Paired axial CT (left) and PSMA PET (right), 18F-PSMA tracer. Acquired on Siemens Biograph 64-4R TruePoint. Slice position z = -1320 mm.
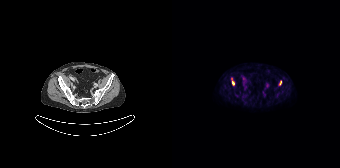
Coordinates are pixels of the whole 340×168 image, on the PET (right) panel. PSMA-avid tumor lesion bounding boxes:
| # | x0 | y0 | x1 | y1 |
|---|---|---|---|---|
| 1 | 231 | 78 | 234 | 85 |
Small PSMA-avid focus (2 to 4 PET voxels across) near (center x, center y): (280, 82).